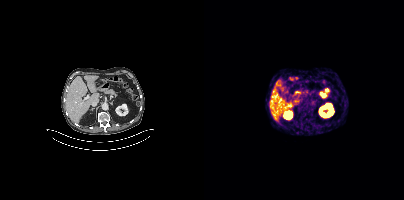
Left: CT. Right: PSMA PET, same axial level, [68Ga]Ga-PSMA-11 tracer. Acquired on Siemens Biograph mCT Flow 20. Negative for PSMA-avid disease on this slice.